Paired axial CT (left) and PSMA PET (right), [18F]PSMA-1007 tracer.
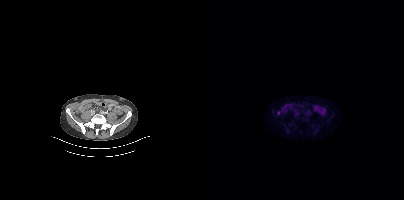
Coordinates are pixels of the whole 404×200 image, on the PET (right) panel. Small PSMA-avid focus (2 to 4 PET voxels across) near (center x, center y): (278, 112).